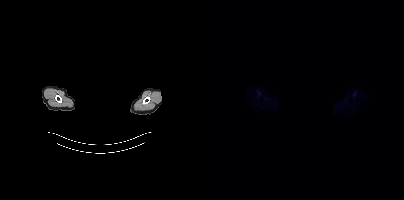
This slice has no annotated PSMA-avid lesion. Left: CT. Right: PSMA PET, same axial level, [18F]PSMA-1007 tracer. Slice 381 of 411. PET matrix 200×200, 4.1 mm in-plane voxel size. Head region blanked for anonymization (face removed).